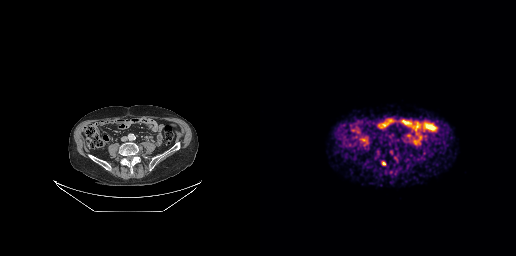
{"modality":"PSMA PET/CT","view":"axial","tracer":"[68Ga]Ga-PSMA-11","image_size":[516,256],"boxes_on":"pet_panel","coord_format":"x0,y0,x1,y1","lesion_bboxes":[[394,154,398,162],[389,149,393,155],[382,161,385,165]]}